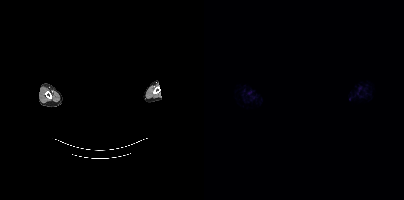
- Two-panel axial: CT | PSMA PET, 18F-PSMA tracer
- slice position z = -836 mm
- PET matrix 200×200, 4.1 mm in-plane voxel size
- de-identified by setting a box covering the face to black before release
Findings: No PSMA-avid tumor lesions on this slice.